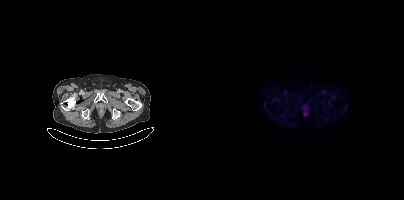
This slice has no annotated PSMA-avid lesion.